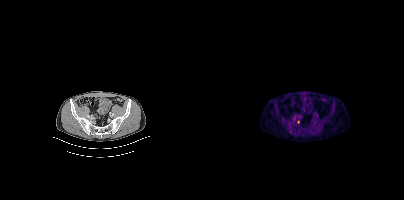
Left: CT. Right: PSMA PET, same axial level, [18F]PSMA-1007 tracer. PET matrix 200×200, 4.1 mm in-plane voxel size. Coordinates are pixels of the whole 404×200 image, on the PET (right) panel. Small PSMA-avid focus (2 to 4 PET voxels across) near (center x, center y): (297, 121).